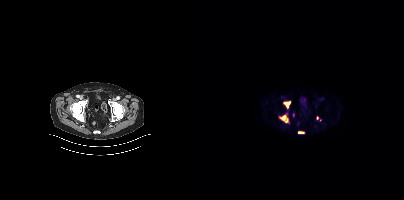
{"modality":"PSMA PET/CT","view":"axial","tracer":"18F","image_size":[404,200],"boxes_on":"pet_panel","coord_format":"x0,y0,x1,y1","partial":true,"lesion_bboxes":[[280,115,287,122],[284,101,290,107],[298,131,303,133]],"small_foci_centers":[[293,115],[317,118]]}